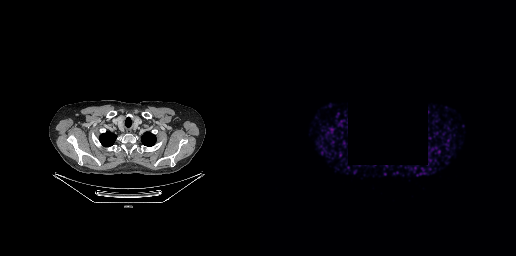
- Two-panel axial: CT | PSMA PET, [68Ga]Ga-PSMA-11 tracer
- PET matrix 256×256, 2.7 mm in-plane voxel size
- a region was redacted for de-identification by setting it to black
Findings: Negative for PSMA-avid disease on this slice.